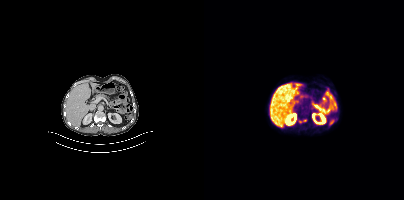
Findings: Only PSMA-avid lesion pieces thinner than 2 PET voxels on this slice (not listed).
- Left: CT. Right: PSMA PET, same axial level, 18F-PSMA tracer
- acquired on Siemens Biograph mCT Flow 20
- slice position z = -480 mm
- PET matrix 200×200, 4.1 mm in-plane voxel size